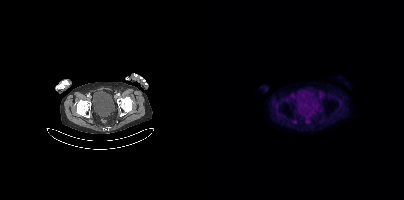
Left: CT. Right: PSMA PET, same axial level, [18F]PSMA-1007 tracer. Acquired on Siemens Biograph mCT Flow 20. Slice position z = -1515 mm. No tumor lesions annotated on this slice.